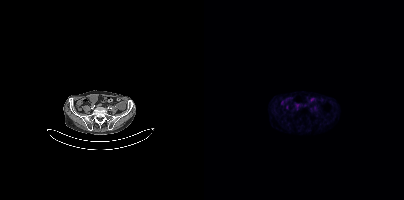
Negative for PSMA-avid disease on this slice.
modality: PSMA PET/CT | tracer: 18F-PSMA | view: axial